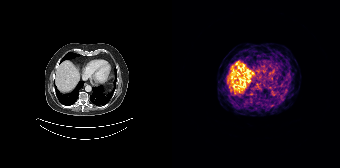
This slice has no annotated PSMA-avid lesion.